modality: PSMA PET/CT | tracer: [18F]PSMA-1007 | view: axial
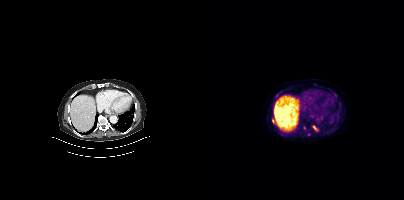
Coordinates are pixels of the whole 404×200 image, on the PET (right) panel. PSMA-avid tumor lesion bounding boxes (x0,y0,x1,y1): [313,125,318,130]; [275,94,278,98]. Small PSMA-avid foci (2 to 4 PET voxels across) near (center x, center y): (273, 121); (304, 127); (308, 134).